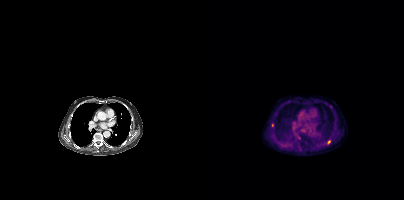
{"modality":"PSMA PET/CT","view":"axial","tracer":"18F-PSMA","image_size":[404,200],"boxes_on":"pet_panel","coord_format":"x0,y0,x1,y1","lesion_bboxes":[],"small_foci_centers":[[328,141],[272,124],[330,106]]}